modality: PSMA PET/CT | tracer: [18F]PSMA-1007 | view: axial
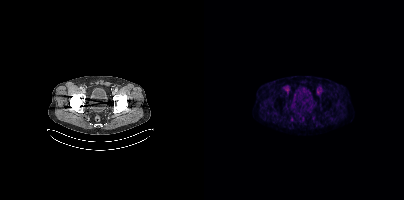
Negative for PSMA-avid disease on this slice.